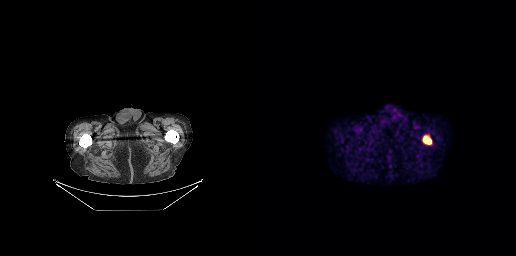
Coordinates are pixels of the whole 516×256 image, on the PET (right) panel. PSMA-avid tumor lesion bounding boxes:
| # | x0 | y0 | x1 | y1 |
|---|---|---|---|---|
| 1 | 423 | 136 | 431 | 144 |
Paired axial CT (left) and PSMA PET (right), [18F]PSMA-1007 tracer. Acquired on GE Discovery 690. PET matrix 256×256, 2.7 mm in-plane voxel size.